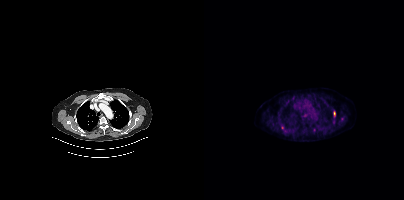
Left: CT. Right: PSMA PET, same axial level, 18F-PSMA tracer. Acquired on Siemens Biograph mCT Flow 20.
Coordinates are pixels of the whole 404×200 image, on the PET (right) panel. PSMA-avid tumor lesion bounding boxes:
| # | x0 | y0 | x1 | y1 |
|---|---|---|---|---|
| 1 | 334 | 112 | 335 | 117 |
Small PSMA-avid foci (2 to 4 PET voxels across) near (center x, center y): (282, 127); (314, 130); (341, 118).